modality: PSMA PET/CT | tracer: [18F]PSMA-1007 | view: axial | PET matrix: 256×256
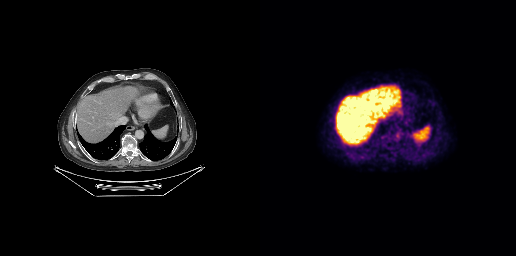
No tumor lesions annotated on this slice.